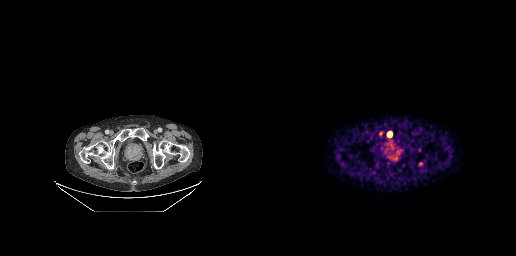
modality: PSMA PET/CT | tracer: [68Ga]Ga-PSMA-11 | view: axial
Coordinates are pixels of the whole 516×256 image, on the PET (right) panel. (showing 4 of 6 foci) PSMA-avid tumor lesion bounding boxes (x1, y1, x2, y2): x1=379 y1=131 x2=383 y2=136 | x1=388 y1=155 x2=393 y2=159 | x1=387 y1=132 x2=391 y2=136. Small PSMA-avid focus (2 to 4 PET voxels across) near (center x, center y): (420, 163).